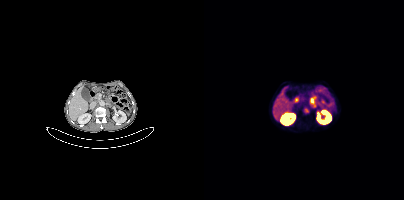
- Left: CT. Right: PSMA PET, same axial level, [68Ga]Ga-PSMA-11 tracer
- acquired on Siemens Biograph mCT Flow 20
- slice position z = -1422 mm
Findings: Coordinates are pixels of the whole 404×200 image, on the PET (right) panel. PSMA-avid tumor lesion bounding box (x0, y0)-(x1, y1): (310, 96)-(316, 106). Small PSMA-avid focus (2 to 4 PET voxels across) near (center x, center y): (306, 110).